modality: PSMA PET/CT | tracer: 18F | view: axial | PET matrix: 256×256
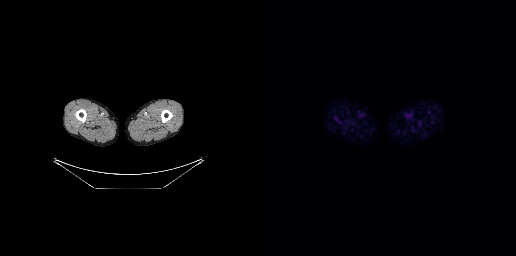
This slice has no annotated PSMA-avid lesion.